- Left: CT. Right: PSMA PET, same axial level, 18F tracer
- slice position z = -1351 mm
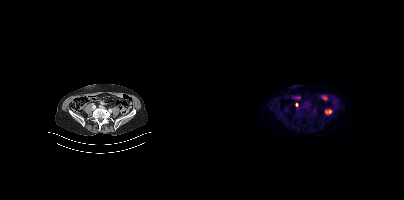
Findings: Coordinates are pixels of the whole 404×200 image, on the PET (right) panel. Small PSMA-avid focus (2 to 4 PET voxels across) near (center x, center y): (296, 104).